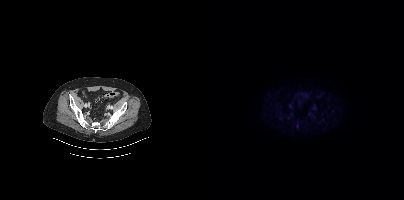
Left: CT. Right: PSMA PET, same axial level, 18F-PSMA tracer. Slice position z = -968 mm. Coordinates are pixels of the whole 404×200 image, on the PET (right) panel. Small PSMA-avid focus (2 to 4 PET voxels across) near (center x, center y): (297, 126).